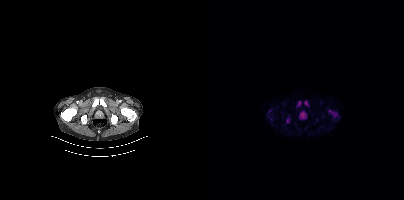
modality: PSMA PET/CT | tracer: [18F]PSMA-1007 | view: axial | PET matrix: 200×200
Coordinates are pixels of the whole 404×200 image, on the PET (right) panel. PSMA-avid tumor lesion bounding boxes (x0,y0,x1,y1): [328,110,337,117]; [300,112,306,118]; [286,118,289,123]; [298,101,301,105]; [305,101,308,105].